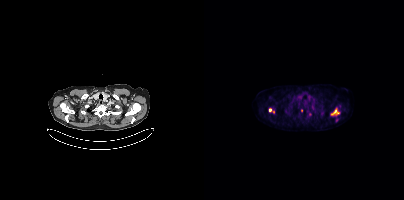
Findings: Coordinates are pixels of the whole 404×200 image, on the PET (right) panel. PSMA-avid tumor lesion bounding box (x1, y1, x2, y2): x1=332 y1=110 x2=339 y2=115. Small PSMA-avid foci (2 to 4 PET voxels across) near (center x, center y): (270, 109) / (273, 111) / (301, 110).
Technique: Two-panel axial: CT | PSMA PET, 18F-PSMA tracer. acquired on Siemens Biograph mCT Flow 20. slice position z = -936 mm.